Paired axial CT (left) and PSMA PET (right), 68Ga tracer.
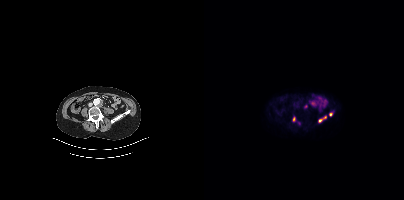
Coordinates are pixels of the whole 404×200 image, on the PET (right) panel. PSMA-avid tumor lesion bounding boxes (x0, y0)-(x1, y1): (320, 116)-(326, 121) | (293, 117)-(295, 121). Small PSMA-avid foci (2 to 4 PET voxels across) near (center x, center y): (330, 114) | (306, 106) | (298, 123).